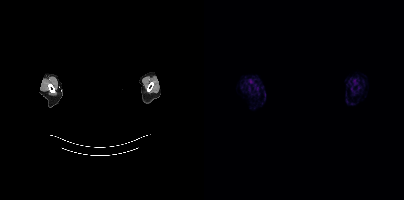
{"modality":"PSMA PET/CT","view":"axial","tracer":"[18F]PSMA-1007","image_size":[404,200],"boxes_on":"pet_panel","coord_format":"x0,y0,x1,y1","de-identification":"privacy mask over head","psma_avid_lesions":false}